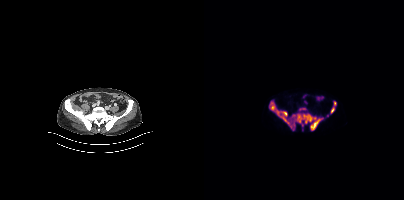
Coordinates are pixels of the whole 404×200 image, on the PET (right) panel. PSMA-avid tumor lesion bounding boxes (x0,y0,x1,y1): [269,101,323,130]; [331,107,334,113]; [299,108,305,110]. Small PSMA-avid focus (2 to 4 PET voxels across) near (center x, center y): (334, 103).